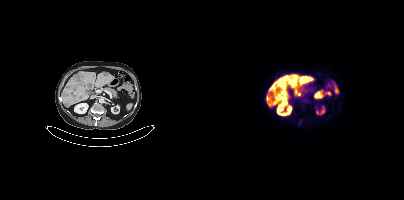
Coordinates are pixels of the whole 404×200 image, on the PET (right) panel. PSMA-avid tumor lesion bounding boxes:
| # | x0 | y0 | x1 | y1 |
|---|---|---|---|---|
| 1 | 301 | 76 | 307 | 81 |
| 2 | 282 | 76 | 288 | 81 |
| 3 | 290 | 79 | 296 | 84 |
Small PSMA-avid focus (2 to 4 PET voxels across) near (center x, center y): (279, 84).
Two-panel axial: CT | PSMA PET, 18F tracer.